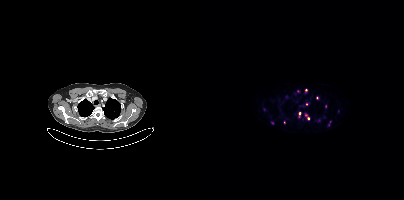
modality: PSMA PET/CT | tracer: 68Ga | view: axial | PET matrix: 200×200
Coordinates are pixels of the whole 404×200 image, on the PET (right) panel. (showing 7 of 12 foci) PSMA-avid tumor lesion bounding box (x0,y0,x1,y1): [298,112,300,117]. Small PSMA-avid foci (2 to 4 PET voxels across) near (center x, center y): (306, 115); (284, 122); (325, 106); (286, 96); (317, 97); (272, 122).